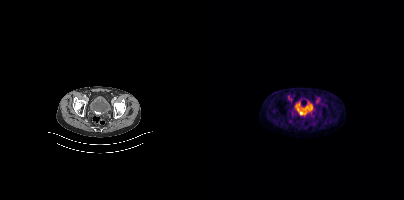
Two-panel axial: CT | PSMA PET, 18F tracer.
Coordinates are pixels of the whole 404×200 image, on the PET (right) panel. PSMA-avid tumor lesion bounding boxes:
| # | x0 | y0 | x1 | y1 |
|---|---|---|---|---|
| 1 | 301 | 108 | 305 | 112 |